- Left: CT. Right: PSMA PET, same axial level, [68Ga]Ga-PSMA-11 tracer
- a rectangle over the head was blacked out to remove identifiable facial features
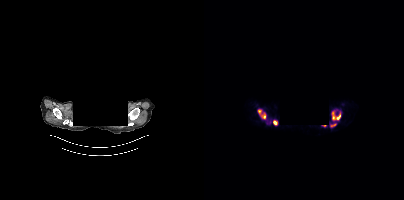
Findings: Coordinates are pixels of the whole 404×200 image, on the PET (right) panel. PSMA-avid tumor lesion bounding boxes (x1, y1, x2, y2): x1=332 y1=111 x2=340 y2=120 | x1=258 y1=109 x2=265 y2=118 | x1=331 y1=123 x2=336 y2=127 | x1=267 y1=121 x2=271 y2=124. Small PSMA-avid focus (2 to 4 PET voxels across) near (center x, center y): (274, 122).